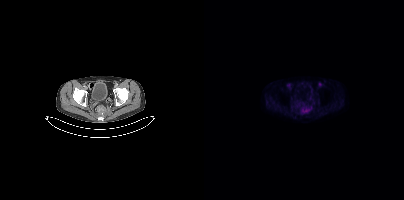
Coordinates are pixels of the whole 404×200 image, on the PET (right) panel. PSMA-avid tumor lesion bounding box (x1, y1, x2, y2): x1=302 y1=108 x2=309 y2=112.